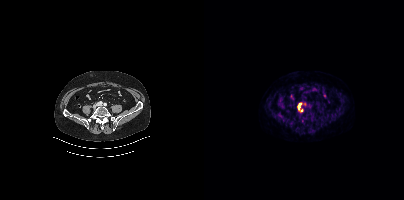
{"modality":"PSMA PET/CT","view":"axial","tracer":"18F","image_size":[404,200],"boxes_on":"pet_panel","coord_format":"x0,y0,x1,y1","partial":true,"lesion_bboxes":[[298,103,301,108]]}